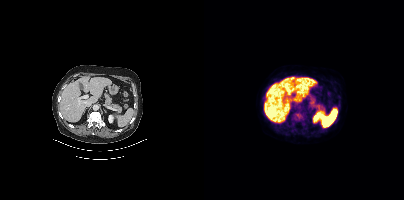
- Left: CT. Right: PSMA PET, same axial level, [18F]PSMA-1007 tracer
- acquired on Siemens Biograph mCT Flow 20
Findings: This slice has no annotated PSMA-avid lesion.